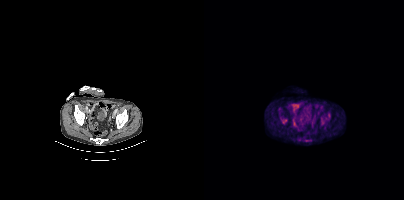
Findings: Coordinates are pixels of the whole 404×200 image, on the PET (right) panel. PSMA-avid tumor lesion bounding boxes (x0, y0)-(x1, y1): (327, 112)-(330, 117) | (320, 116)-(324, 120) | (282, 119)-(287, 123). Small PSMA-avid focus (2 to 4 PET voxels across) near (center x, center y): (324, 123).
Technique: Two-panel axial: CT | PSMA PET, 18F-PSMA tracer. PET matrix 200×200, 4.1 mm in-plane voxel size.